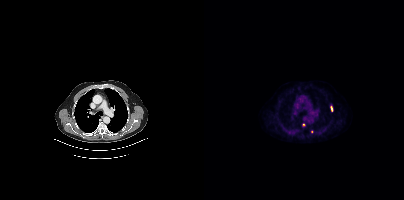
Left: CT. Right: PSMA PET, same axial level, 18F-PSMA tracer. Acquired on Siemens Biograph mCT Flow 20.
Coordinates are pixels of the whole 404×200 image, on the PET (right) panel. PSMA-avid tumor lesion bounding boxes:
| # | x0 | y0 | x1 | y1 |
|---|---|---|---|---|
| 1 | 330 | 106 | 332 | 111 |
Small PSMA-avid foci (2 to 4 PET voxels across) near (center x, center y): (311, 131); (303, 124).